- Two-panel axial: CT | PSMA PET, 18F tracer
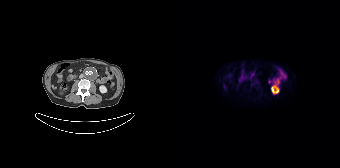
Findings: This slice has no annotated PSMA-avid lesion.